- a rectangular block over the head has been blanked out for de-identification
- Two-panel axial: CT | PSMA PET, 68Ga tracer
- slice position z = -644 mm
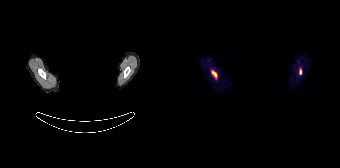
Findings: Coordinates are pixels of the whole 340×168 image, on the PET (right) panel. PSMA-avid tumor lesion bounding boxes (x0, y0)-(x1, y1): (211, 70)-(217, 79) | (299, 68)-(301, 74).